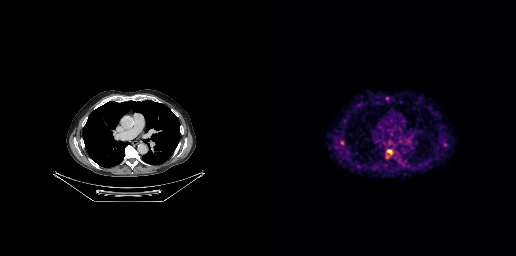
Paired axial CT (left) and PSMA PET (right), 68Ga-PSMA tracer. Coordinates are pixels of the whole 516×256 image, on the PET (right) panel. Small PSMA-avid focus (2 to 4 PET voxels across) near (center x, center y): (389, 151).